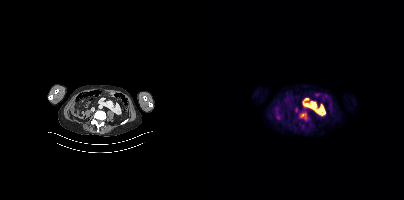
Two-panel axial: CT | PSMA PET, 18F tracer. Slice position z = -781 mm. PET matrix 200×200, 4.1 mm in-plane voxel size.
Coordinates are pixels of the whole 404×200 image, on the PET (right) panel. PSMA-avid tumor lesion bounding boxes:
| # | x0 | y0 | x1 | y1 |
|---|---|---|---|---|
| 1 | 300 | 113 | 306 | 118 |